Paired axial CT (left) and PSMA PET (right), [18F]PSMA-1007 tracer. Slice position z = -664 mm. PET matrix 168×168, 4.1 mm in-plane voxel size.
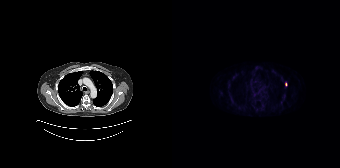
Coordinates are pixels of the whole 340×168 image, on the PET (right) panel. PSMA-avid tumor lesion bounding box (x0, y0)-(x1, y1): (285, 82)-(287, 86).